Left: CT. Right: PSMA PET, same axial level, [68Ga]Ga-PSMA-11 tracer. Acquired on Siemens Biograph 64-4R TruePoint. Slice 46 of 195. PET matrix 168×168, 4.1 mm in-plane voxel size.
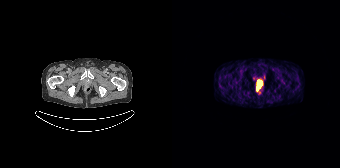
Coordinates are pixels of the whole 340×168 image, on the PET (right) panel. PSMA-avid tumor lesion bounding boxes:
| # | x0 | y0 | x1 | y1 |
|---|---|---|---|---|
| 1 | 256 | 80 | 261 | 90 |